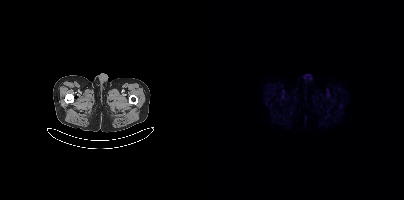
{"modality":"PSMA PET/CT","view":"axial","tracer":"18F","image_size":[404,200],"boxes_on":"pet_panel","coord_format":"x0,y0,x1,y1","psma_avid_lesions":false}